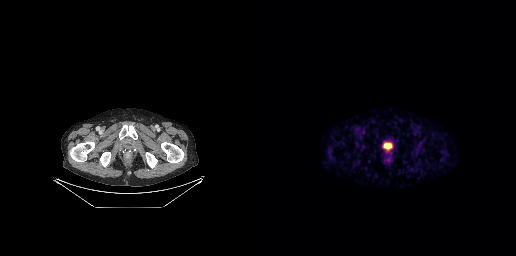
modality: PSMA PET/CT | tracer: 68Ga-PSMA | view: axial | PET matrix: 256×256
Negative for PSMA-avid disease on this slice.